modality: PSMA PET/CT | tracer: 68Ga-PSMA | view: axial | PET matrix: 168×168
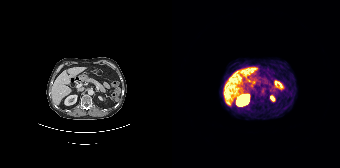
This slice has no annotated PSMA-avid lesion.